Paired axial CT (left) and PSMA PET (right), [18F]PSMA-1007 tracer. Slice position z = -1747 mm. PET matrix 200×200, 4.1 mm in-plane voxel size.
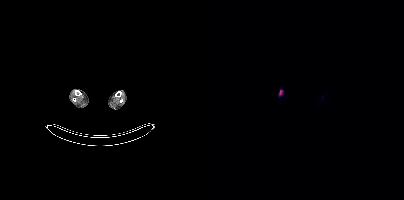
Coordinates are pixels of the whole 404×200 image, on the PET (right) panel. PSMA-avid tumor lesion bounding boxes:
| # | x0 | y0 | x1 | y1 |
|---|---|---|---|---|
| 1 | 279 | 90 | 282 | 94 |